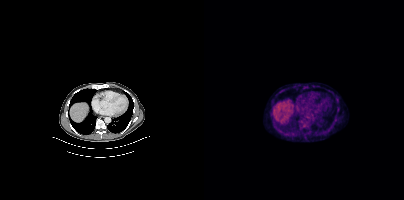
Coordinates are pixels of the whole 404×200 image, on the PET (right) panel. PSMA-avid tumor lesion bounding box (x1, y1, x2, y2): x1=302 y1=124 x2=306 y2=128. Small PSMA-avid focus (2 to 4 PET voxels across) near (center x, center y): (299, 120).
modality: PSMA PET/CT | tracer: 18F | view: axial